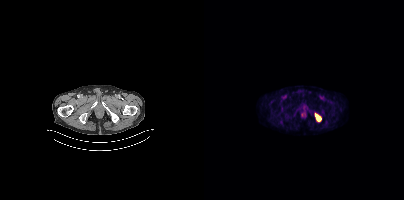
Left: CT. Right: PSMA PET, same axial level, 18F tracer. PET matrix 200×200, 4.1 mm in-plane voxel size.
Coordinates are pixels of the whole 404×200 image, on the PET (right) panel. PSMA-avid tumor lesion bounding boxes:
| # | x0 | y0 | x1 | y1 |
|---|---|---|---|---|
| 1 | 315 | 113 | 321 | 121 |